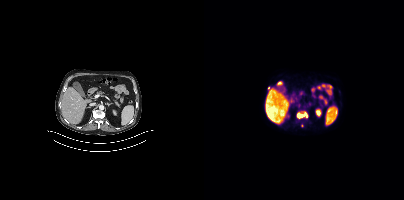
Coordinates are pixels of the whole 404×200 image, on the PET (right) panel. (showing 2 of 3 foci) PSMA-avid tumor lesion bounding box (x0, y0)-(x1, y1): (297, 111)-(308, 118). Small PSMA-avid focus (2 to 4 PET voxels across) near (center x, center y): (268, 88).